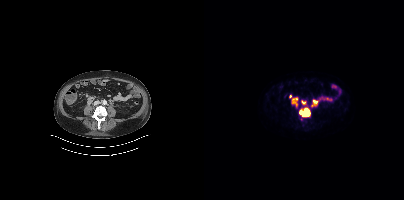
Coordinates are pixels of the whole 404×200 image, on the PET (right) panel. (showing 4 of 5 foci) PSMA-avid tumor lesion bounding boxes (x0, y0)-(x1, y1): (299, 108)-(310, 116) / (292, 101)-(297, 105). Small PSMA-avid foci (2 to 4 PET voxels across) near (center x, center y): (303, 102) / (313, 105).